Left: CT. Right: PSMA PET, same axial level, [18F]PSMA-1007 tracer.
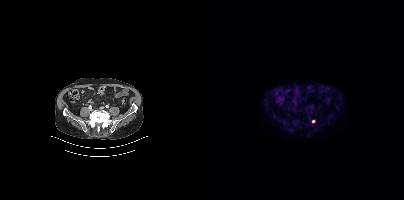
Coordinates are pixels of the whole 404×200 image, on the PET (right) panel. Small PSMA-avid focus (2 to 4 PET voxels across) near (center x, center y): (313, 121).